Paired axial CT (left) and PSMA PET (right), 68Ga tracer. Acquired on Siemens Biograph mCT Flow 20. PET matrix 200×200, 4.1 mm in-plane voxel size.
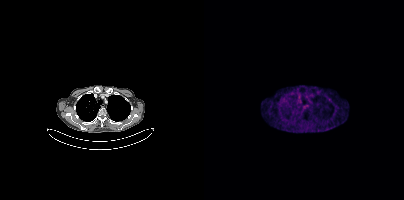
No PSMA-avid tumor lesions on this slice.